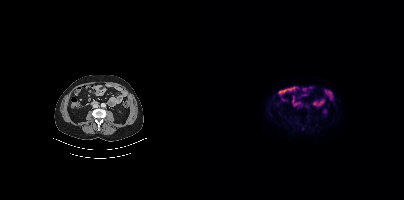
Findings: This slice has no annotated PSMA-avid lesion.
Technique: Paired axial CT (left) and PSMA PET (right), 18F-PSMA tracer. acquired on Siemens Biograph mCT Flow 20.